Two-panel axial: CT | PSMA PET, [18F]PSMA-1007 tracer. Acquired on Siemens Biograph mCT Flow 20.
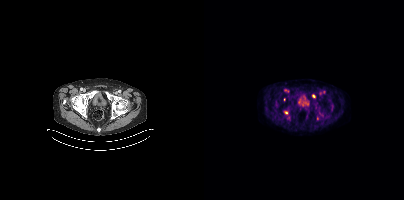
Coordinates are pixels of the whole 404×200 image, on the PET (right) panel. PSMA-avid tumor lesion bounding boxes:
| # | x0 | y0 | x1 | y1 |
|---|---|---|---|---|
| 1 | 317 | 116 | 318 | 120 |
Small PSMA-avid foci (2 to 4 PET voxels across) near (center x, center y): (313, 96); (284, 99); (286, 112).